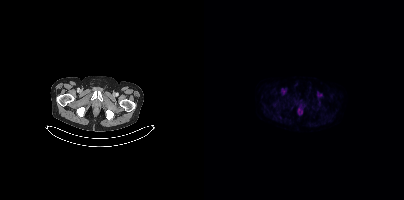
No PSMA-avid tumor lesions on this slice.
modality: PSMA PET/CT | tracer: 18F-PSMA | view: axial | PET matrix: 200×200